- Two-panel axial: CT | PSMA PET, [18F]PSMA-1007 tracer
- slice position z = -1236 mm
- PET matrix 200×200, 4.1 mm in-plane voxel size
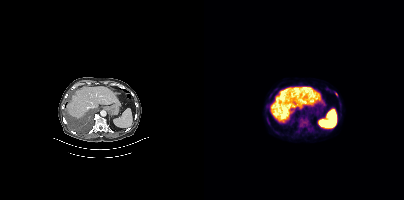
Findings: Coordinates are pixels of the whole 404×200 image, on the PET (right) panel. PSMA-avid tumor lesion bounding boxes (x0,y0,x1,y1): [299,118,308,127]; [267,118,269,124]. Small PSMA-avid foci (2 to 4 PET voxels across) near (center x, center y): (336, 94); (276, 89).